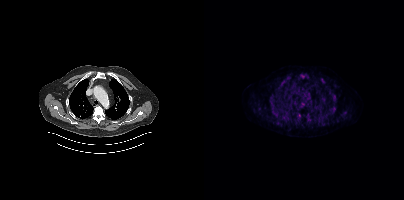
Coordinates are pixels of the whole 404×200 image, on the PET (right) panel. (showing 8 of 11 foci) PSMA-avid tumor lesion bounding boxes (x0,y0,x1,y1): [275,112,279,116] [321,79,325,83] [328,111,333,114] [343,112,346,116] [301,74,305,78] [270,101,273,105]. Small PSMA-avid foci (2 to 4 PET voxels across) near (center x, center y): (334, 101) (299, 115). Paired axial CT (left) and PSMA PET (right), 18F tracer. Acquired on Siemens Biograph mCT Flow 20.